Left: CT. Right: PSMA PET, same axial level, 18F-PSMA tracer. PET matrix 200×200, 4.1 mm in-plane voxel size. A rectangular region was set to black for de-identification.
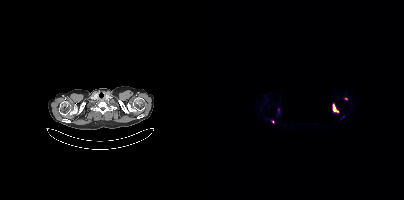
Coordinates are pixels of the whole 404×200 image, on the PET (right) panel. PSMA-avid tumor lesion bounding boxes:
| # | x0 | y0 | x1 | y1 |
|---|---|---|---|---|
| 1 | 333 | 105 | 338 | 112 |
Small PSMA-avid foci (2 to 4 PET voxels across) near (center x, center y): (345, 98); (272, 121).